- Left: CT. Right: PSMA PET, same axial level, [18F]PSMA-1007 tracer
- acquired on Siemens Biograph mCT Flow 20
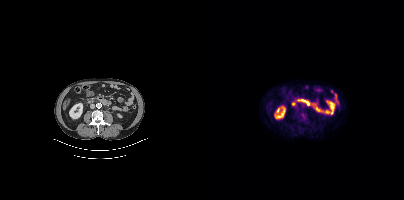
Findings: Negative for PSMA-avid disease on this slice.